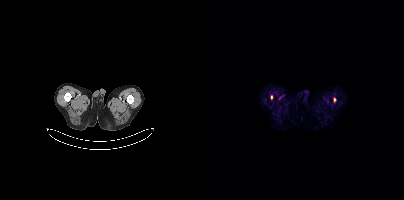
Findings: Coordinates are pixels of the whole 404×200 image, on the PET (right) panel. PSMA-avid tumor lesion bounding boxes (x0,y0,x1,y1): [270,95,272,99] [333,98,335,102].
- Paired axial CT (left) and PSMA PET (right), [18F]PSMA-1007 tracer
- acquired on Siemens Biograph mCT Flow 20
- slice position z = -1008 mm